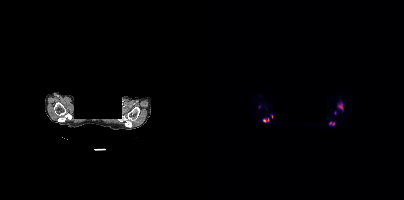
An anonymization step blacked out a rectangle over the head in this scan.
Coordinates are pixels of the whole 404×200 image, on the PET (right) panel. PSMA-avid tumor lesion bounding boxes (x0, y0)-(x1, y1): (337, 102)-(343, 110) / (262, 118)-(269, 122). Small PSMA-avid foci (2 to 4 PET voxels across) near (center x, center y): (335, 112) / (330, 123) / (259, 106) / (333, 123).